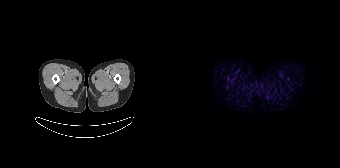
No tumor lesions annotated on this slice.
modality: PSMA PET/CT | tracer: 68Ga | view: axial | PET matrix: 168×168